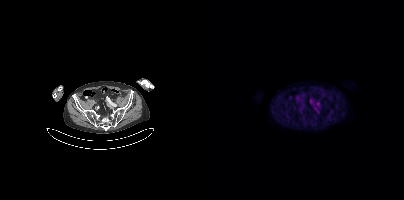
- Two-panel axial: CT | PSMA PET, [18F]PSMA-1007 tracer
- PET matrix 200×200, 4.1 mm in-plane voxel size
Findings: Coordinates are pixels of the whole 404×200 image, on the PET (right) panel. Small PSMA-avid foci (2 to 4 PET voxels across) near (center x, center y): (318, 103); (310, 100).